Left: CT. Right: PSMA PET, same axial level, [18F]PSMA-1007 tracer. PET matrix 200×200, 4.1 mm in-plane voxel size.
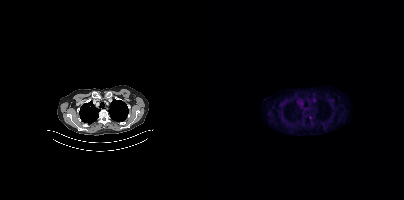
Only PSMA-avid lesion pieces thinner than 2 PET voxels on this slice (not listed).